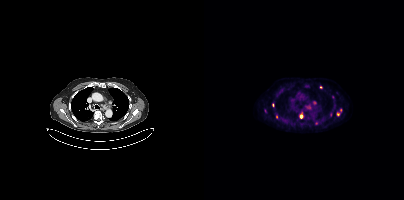
Left: CT. Right: PSMA PET, same axial level, [18F]PSMA-1007 tracer. Slice 285 of 387. Coordinates are pixels of the whole 404×200 image, on the PET (right) panel. (showing 7 of 12 foci) PSMA-avid tumor lesion bounding box (x0, y0)-(x1, y1): (300, 114)-(302, 118). Small PSMA-avid foci (2 to 4 PET voxels across) near (center x, center y): (313, 102) | (338, 114) | (265, 110) | (273, 105) | (340, 110) | (276, 116).